- Left: CT. Right: PSMA PET, same axial level, 18F tracer
- acquired on Siemens Biograph mCT Flow 20
- PET matrix 200×200, 4.1 mm in-plane voxel size
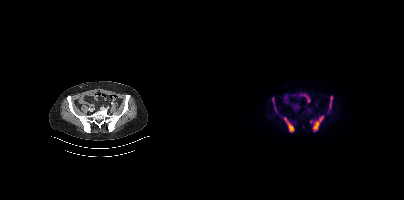
Findings: Coordinates are pixels of the whole 404×200 image, on the PET (right) panel. (showing 6 of 7 foci) PSMA-avid tumor lesion bounding boxes (x0, y0)-(x1, y1): (313, 116)-(323, 131) | (284, 117)-(294, 132) | (331, 96)-(332, 101) | (330, 103)-(331, 108). Small PSMA-avid foci (2 to 4 PET voxels across) near (center x, center y): (272, 99) | (310, 121).